Paired axial CT (left) and PSMA PET (right), [18F]PSMA-1007 tracer. Acquired on GE Discovery 690. Slice position z = -157 mm. PET matrix 256×256, 2.7 mm in-plane voxel size.
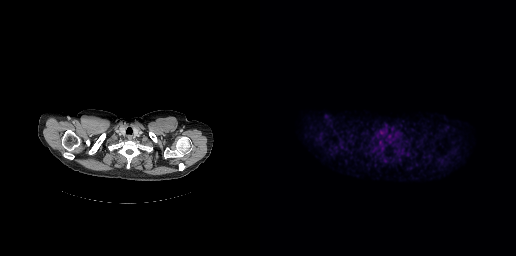
This slice has no annotated PSMA-avid lesion.